Paired axial CT (left) and PSMA PET (right), 18F tracer.
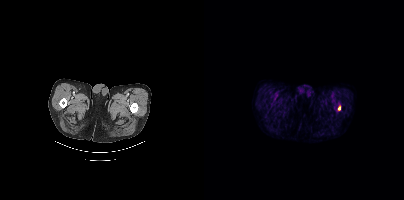
Coordinates are pixels of the whole 404×200 image, on the PET (right) panel. Small PSMA-avid focus (2 to 4 PET voxels across) near (center x, center y): (339, 107).